Technique: Left: CT. Right: PSMA PET, same axial level, 18F-PSMA tracer. acquired on Siemens Biograph mCT Flow 20.
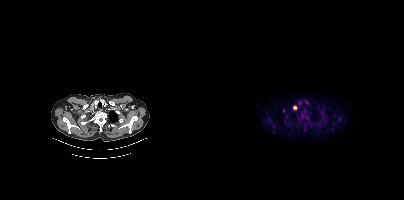
Findings: Coordinates are pixels of the whole 404×200 image, on the PET (right) panel. PSMA-avid tumor lesion bounding box (x0, y0)-(x1, y1): (301, 111)-(307, 118). Small PSMA-avid foci (2 to 4 PET voxels across) near (center x, center y): (294, 107) / (283, 110) / (286, 116).